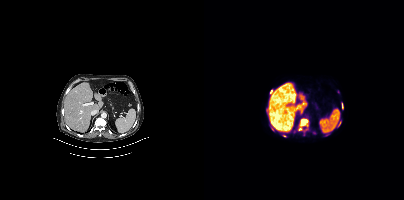
Technique: Paired axial CT (left) and PSMA PET (right), 18F tracer. acquired on Siemens Biograph mCT Flow 20. slice position z = 24 mm. PET matrix 200×200, 4.1 mm in-plane voxel size.
Findings: Coordinates are pixels of the whole 404×200 image, on the PET (right) panel. (showing 3 of 4 foci) PSMA-avid tumor lesion bounding box (x1, y1, x2, y2): x1=301 y1=119 x2=307 y2=125. Small PSMA-avid foci (2 to 4 PET voxels across) near (center x, center y): (271, 91); (300, 129).